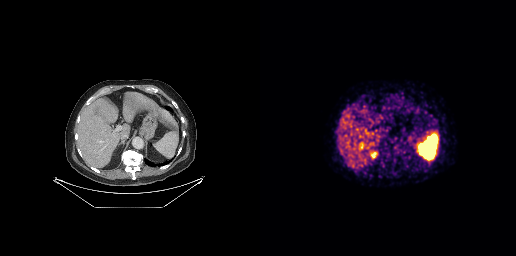
No tumor lesions annotated on this slice.